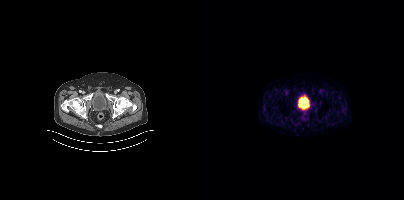
{"modality":"PSMA PET/CT","view":"axial","tracer":"68Ga-PSMA","image_size":[404,200],"boxes_on":"pet_panel","coord_format":"x0,y0,x1,y1","psma_avid_lesions":false}